Paired axial CT (left) and PSMA PET (right), 68Ga tracer. Slice position z = -1262 mm. PET matrix 168×168, 4.1 mm in-plane voxel size.
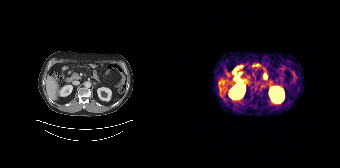
Negative for PSMA-avid disease on this slice.